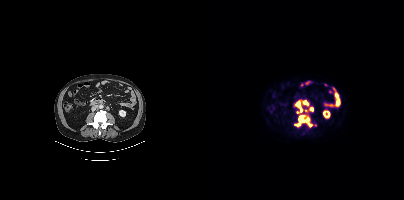
Coordinates are pixels of the whole 404×200 image, on the PET (right) panel. PSMA-avid tumor lesion bounding boxes (x0, y0)-(x1, y1): (295, 100)-(312, 127); (305, 106)-(312, 112). Paired axial CT (left) and PSMA PET (right), 18F-PSMA tracer. Acquired on Siemens Biograph mCT Flow 20. Slice position z = -1365 mm.